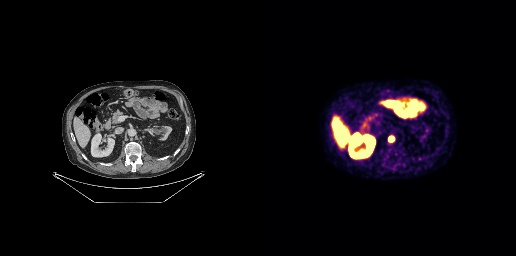
Coordinates are pixels of the whole 516×256 image, on the PET (right) panel. PSMA-avid tumor lesion bounding box (x0,y0,x1,y1): [388,135,394,142].